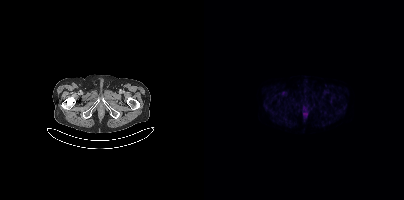
No tumor lesions annotated on this slice.